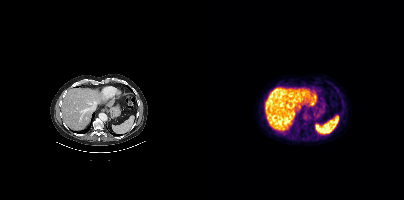
Findings: Negative for PSMA-avid disease on this slice.
Technique: Two-panel axial: CT | PSMA PET, 18F tracer. PET matrix 200×200, 4.1 mm in-plane voxel size.